- Paired axial CT (left) and PSMA PET (right), 18F tracer
- slice position z = -970 mm
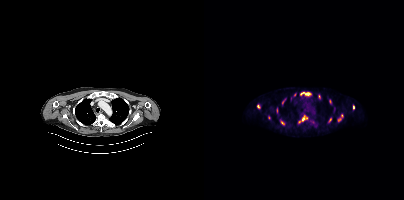
Findings: Coordinates are pixels of the whole 404×200 image, on the PET (right) panel. (showing 11 of 15 foci) PSMA-avid tumor lesion bounding boxes (x0, y0)-(x1, y1): (300, 92)-(310, 95) / (338, 114)-(343, 121) / (298, 116)-(304, 123) / (282, 99)-(285, 104) / (353, 105)-(354, 109). Small PSMA-avid foci (2 to 4 PET voxels across) near (center x, center y): (282, 122) / (330, 119) / (295, 94) / (319, 96) / (330, 101) / (258, 106).